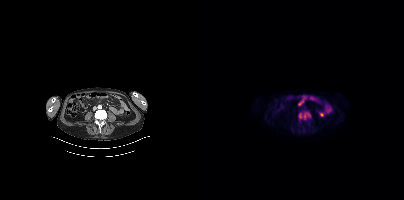
{"modality":"PSMA PET/CT","view":"axial","tracer":"[18F]PSMA-1007","image_size":[404,200],"boxes_on":"pet_panel","coord_format":"x0,y0,x1,y1","lesion_bboxes":[[298,110,311,121]]}